Paired axial CT (left) and PSMA PET (right), [18F]PSMA-1007 tracer. Acquired on Siemens Biograph mCT Flow 20.
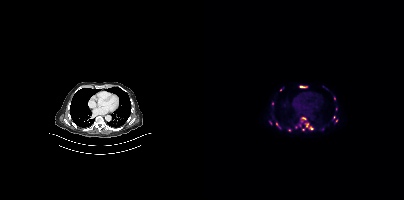
Coordinates are pixels of the whole 404×200 image, on the PET (right) panel. (showing 6 of 9 foci) Small PSMA-avid foci (2 to 4 PET voxels across) near (center x, center y): (302, 86); (272, 103); (307, 125); (304, 118); (276, 123); (336, 120).